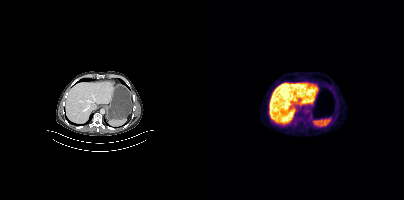
modality: PSMA PET/CT | tracer: 18F | view: axial | PET matrix: 200×200
No tumor lesions annotated on this slice.